- Paired axial CT (left) and PSMA PET (right), [18F]PSMA-1007 tracer
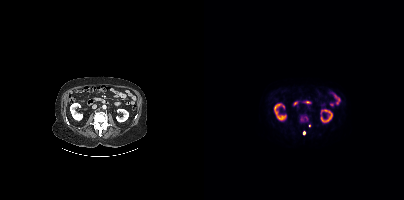
Findings: Coordinates are pixels of the whole 404×200 image, on the PET (right) panel. Small PSMA-avid focus (2 to 4 PET voxels across) near (center x, center y): (304, 132).